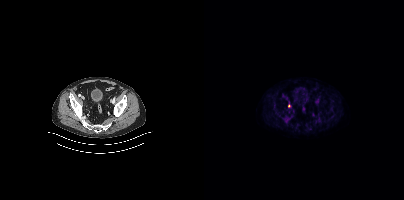
{"modality":"PSMA PET/CT","view":"axial","tracer":"[18F]PSMA-1007","image_size":[404,200],"boxes_on":"pet_panel","coord_format":"x0,y0,x1,y1","lesion_bboxes":[],"small_foci_centers":[[288,105]]}